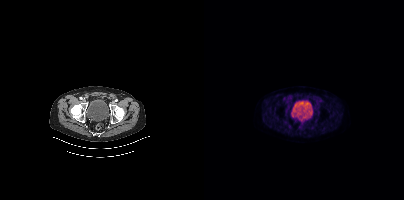
This slice has no annotated PSMA-avid lesion. Paired axial CT (left) and PSMA PET (right), 18F-PSMA tracer.